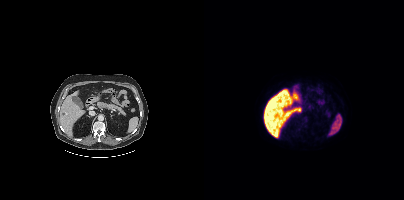
modality: PSMA PET/CT | tracer: 18F | view: axial | PET matrix: 200×200
No PSMA-avid tumor lesions on this slice.